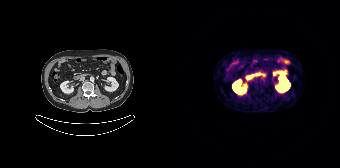
Technique: Left: CT. Right: PSMA PET, same axial level, 68Ga-PSMA tracer. slice position z = -1002 mm. PET matrix 168×168, 4.1 mm in-plane voxel size.
Findings: Negative for PSMA-avid disease on this slice.